- Paired axial CT (left) and PSMA PET (right), 18F tracer
- slice position z = -1122 mm
- PET matrix 200×200, 4.1 mm in-plane voxel size
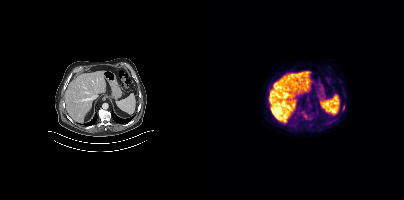
Findings: Coordinates are pixels of the whole 404×200 image, on the PET (right) panel. PSMA-avid tumor lesion bounding box (x0, y0)-(x1, y1): (343, 105)-(344, 110). Small PSMA-avid foci (2 to 4 PET voxels across) near (center x, center y): (269, 89) | (305, 116).